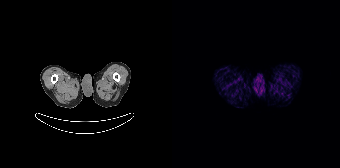
- Left: CT. Right: PSMA PET, same axial level, [68Ga]Ga-PSMA-11 tracer
- slice 6 of 165
- PET matrix 168×168, 4.1 mm in-plane voxel size
Findings: No tumor lesions annotated on this slice.